Left: CT. Right: PSMA PET, same axial level, 18F tracer. Slice 220 of 401. PET matrix 200×200, 4.1 mm in-plane voxel size.
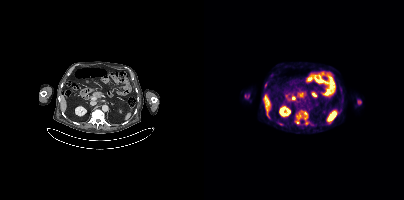
Coordinates are pixels of the whole 404×200 image, on the PET (right) panel. PSMA-avid tumor lesion bounding boxes (partial; 1 more focus not listed):
| # | x0 | y0 | x1 | y1 |
|---|---|---|---|---|
| 1 | 297 | 113 | 300 | 118 |
Small PSMA-avid foci (2 to 4 PET voxels across) near (center x, center y): (305, 113); (282, 124); (297, 122); (305, 118).